Technique: Left: CT. Right: PSMA PET, same axial level, 18F-PSMA tracer. acquired on GE Discovery 690.
Note: The face region was removed for patient privacy by blanking a rectangle over the head.
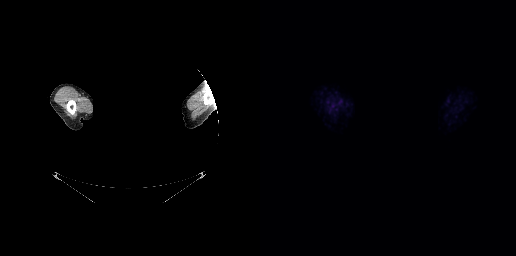
Findings: No tumor lesions annotated on this slice.